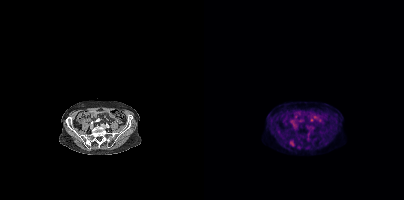
{"modality":"PSMA PET/CT","view":"axial","tracer":"[18F]PSMA-1007","image_size":[404,200],"boxes_on":"pet_panel","coord_format":"x0,y0,x1,y1","lesion_bboxes":[[289,142,294,146]]}